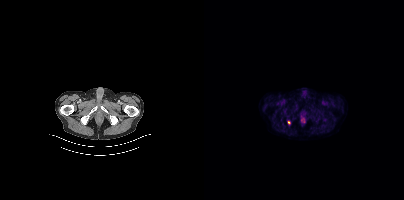
Coordinates are pixels of the whole 404×200 image, on the PET (right) panel. Small PSMA-avid focus (2 to 4 PET voxels across) near (center x, center y): (289, 122).